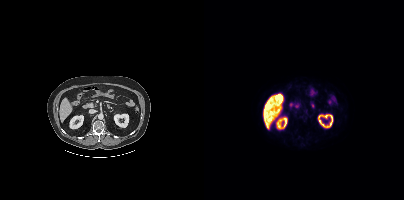
Paired axial CT (left) and PSMA PET (right), 18F tracer. PET matrix 200×200, 4.1 mm in-plane voxel size. This slice has no annotated PSMA-avid lesion.